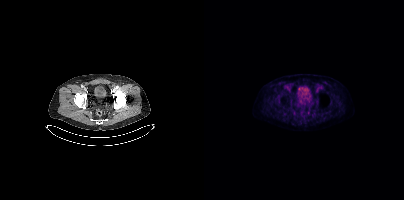
{"modality":"PSMA PET/CT","view":"axial","tracer":"[18F]PSMA-1007","image_size":[404,200],"boxes_on":"pet_panel","coord_format":"x0,y0,x1,y1","lesion_bboxes":[],"small_foci_centers":[[308,112]]}